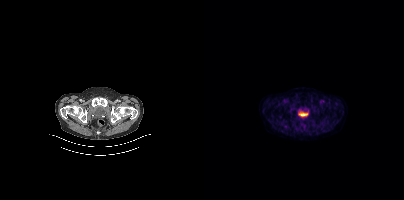
modality: PSMA PET/CT | tracer: [18F]PSMA-1007 | view: axial
No tumor lesions annotated on this slice.